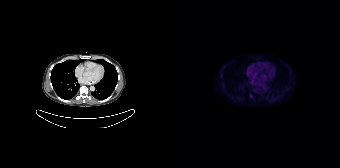
Technique: Two-panel axial: CT | PSMA PET, [18F]PSMA-1007 tracer. acquired on Siemens Biograph 64-4R TruePoint.
Findings: Coordinates are pixels of the whole 340×168 image, on the PET (right) panel. Small PSMA-avid focus (2 to 4 PET voxels across) near (center x, center y): (251, 95).